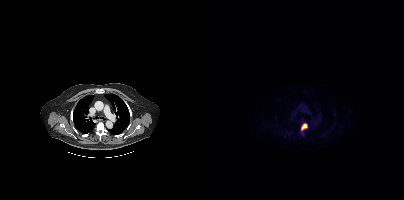
- Two-panel axial: CT | PSMA PET, 18F tracer
- acquired on Siemens Biograph mCT Flow 20
- PET matrix 200×200, 4.1 mm in-plane voxel size
Findings: Coordinates are pixels of the whole 404×200 image, on the PET (right) panel. PSMA-avid tumor lesion bounding box (x0, y0)-(x1, y1): (301, 123)-(307, 130).